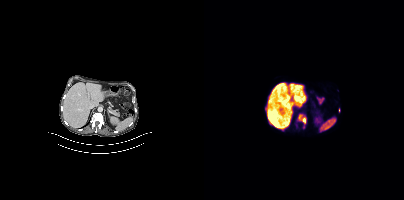
{"modality":"PSMA PET/CT","view":"axial","tracer":"18F","image_size":[404,200],"boxes_on":"pet_panel","coord_format":"x0,y0,x1,y1","partial":true,"lesion_bboxes":[[298,114,305,123]]}